Technique: Left: CT. Right: PSMA PET, same axial level, [68Ga]Ga-PSMA-11 tracer.
Note: An anonymization step blacked out a rectangle over the head in this scan.
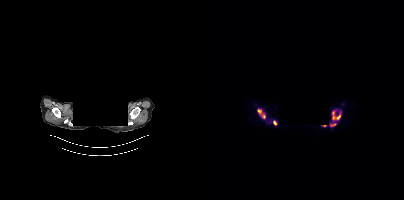
Findings: Coordinates are pixels of the whole 404×200 image, on the PET (right) panel. PSMA-avid tumor lesion bounding boxes (x0,y0,x1,y1): [332,111,340,119]; [257,109,265,118]; [330,123,336,127]; [267,121,271,123]. Small PSMA-avid focus (2 to 4 PET voxels across) near (center x, center y): (275, 122).